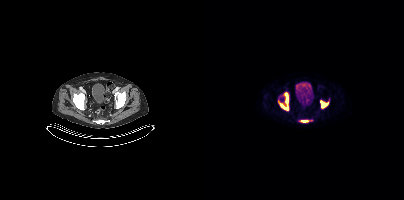
{"modality":"PSMA PET/CT","view":"axial","tracer":"18F","image_size":[404,200],"boxes_on":"pet_panel","coord_format":"x0,y0,x1,y1","lesion_bboxes":[[278,92,288,110],[320,100,328,108],[301,120,308,122]]}